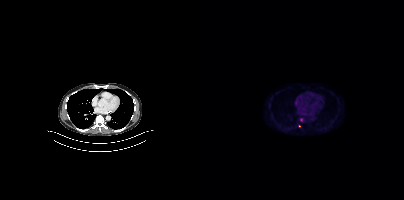
{"modality":"PSMA PET/CT","view":"axial","tracer":"[18F]PSMA-1007","image_size":[404,200],"boxes_on":"pet_panel","coord_format":"x0,y0,x1,y1","lesion_bboxes":[],"small_foci_centers":[[301,120],[299,126]]}